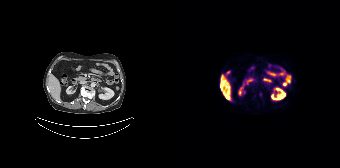
Left: CT. Right: PSMA PET, same axial level, [18F]PSMA-1007 tracer. Coordinates are pixels of the whole 340×168 image, on the PET (right) panel. Small PSMA-avid foci (2 to 4 PET voxels across) near (center x, center y): (222, 82), (227, 96).